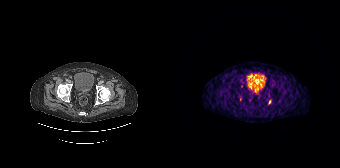
Coordinates are pixels of the whole 340×168 image, on the PET (right) panel. PSMA-avid tumor lesion bounding box (x0,y0,x1,y1): [268,100,271,104].